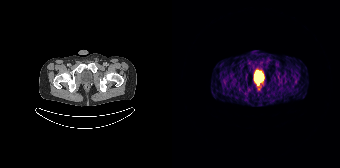
{"modality":"PSMA PET/CT","view":"axial","tracer":"68Ga-PSMA","image_size":[340,168],"boxes_on":"pet_panel","coord_format":"x0,y0,x1,y1","lesion_bboxes":[],"small_foci_centers":[[258,83]]}